Paired axial CT (left) and PSMA PET (right), 18F-PSMA tracer. PET matrix 200×200, 4.1 mm in-plane voxel size.
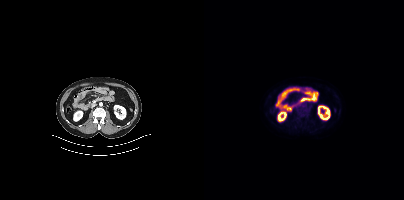
No PSMA-avid tumor lesions on this slice.